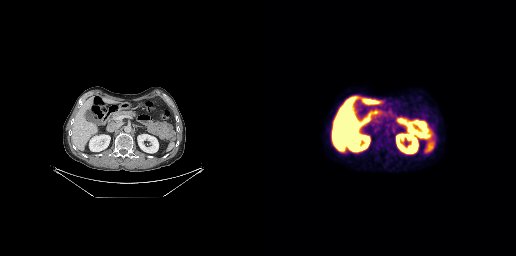
{"modality":"PSMA PET/CT","view":"axial","tracer":"18F","image_size":[516,256],"boxes_on":"pet_panel","coord_format":"x0,y0,x1,y1","lesion_bboxes":[[391,125,395,132]]}